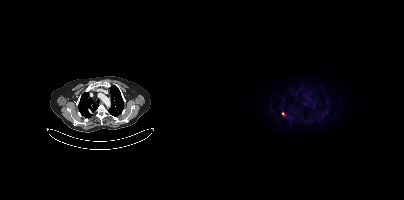
Coordinates are pixels of the whole 404×200 image, on the PET (right) panel. Small PSMA-avid focus (2 to 4 PET voxels across) near (center x, center y): (282, 113).